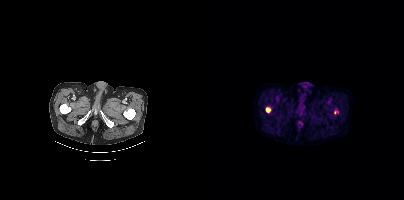
{"modality":"PSMA PET/CT","view":"axial","tracer":"18F-PSMA","image_size":[404,200],"boxes_on":"pet_panel","coord_format":"x0,y0,x1,y1","lesion_bboxes":[[266,107,270,112]],"small_foci_centers":[[335,112]]}